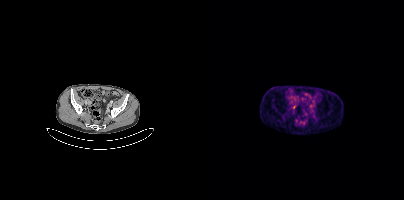
Only PSMA-avid lesion pieces thinner than 2 PET voxels on this slice (not listed).